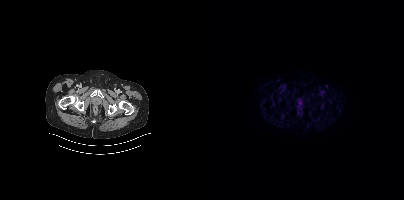
This slice has no annotated PSMA-avid lesion.